- Paired axial CT (left) and PSMA PET (right), [18F]PSMA-1007 tracer
- slice position z = -410 mm
- PET matrix 200×200, 4.1 mm in-plane voxel size
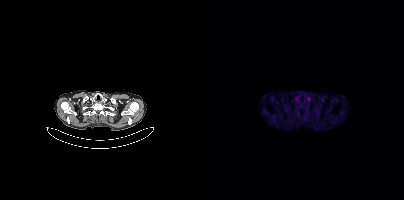
Findings: No tumor lesions annotated on this slice.